Technique: Two-panel axial: CT | PSMA PET, 18F-PSMA tracer. slice 164 of 397.
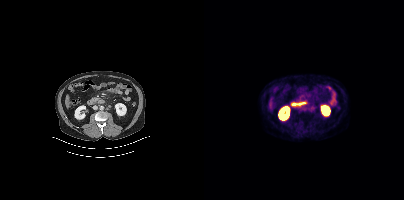
Findings: This slice has no annotated PSMA-avid lesion.